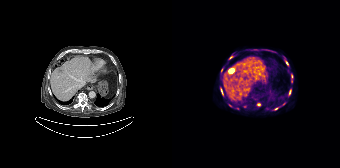
Two-panel axial: CT | PSMA PET, [18F]PSMA-1007 tracer. Slice 101 of 165.
Coordinates are pixels of the whole 340×168 image, on the PET (right) panel. PSMA-avid tumor lesion bounding boxes (partial; 1 more focus not listed):
| # | x0 | y0 | x1 | y1 |
|---|---|---|---|---|
| 1 | 220 | 88 | 223 | 95 |
| 2 | 285 | 61 | 288 | 65 |
| 3 | 289 | 90 | 291 | 94 |
Small PSMA-avid foci (2 to 4 PET voxels across) near (center x, center y): (258, 104); (291, 76); (231, 57); (221, 70); (276, 108); (229, 105).